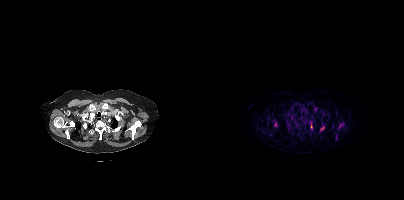
Left: CT. Right: PSMA PET, same axial level, [68Ga]Ga-PSMA-11 tracer. PET matrix 200×200, 4.1 mm in-plane voxel size.
Coordinates are pixels of the whole 404×200 image, on the PET (right) panel. PSMA-avid tumor lesion bounding boxes (partial; 1 more focus not listed):
| # | x0 | y0 | x1 | y1 |
|---|---|---|---|---|
| 1 | 320 | 126 | 324 | 131 |
| 2 | 339 | 124 | 343 | 127 |
Small PSMA-avid foci (2 to 4 PET voxels across) near (center x, center y): (315, 109); (275, 124); (311, 126).